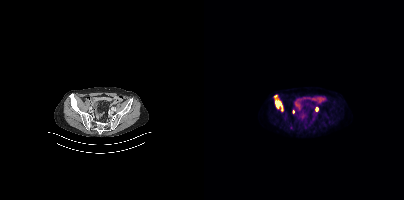
Technique: Left: CT. Right: PSMA PET, same axial level, 18F tracer. acquired on Siemens Biograph mCT Flow 20.
Findings: Coordinates are pixels of the whole 404×200 image, on the PET (right) panel. (showing 3 of 4 foci) PSMA-avid tumor lesion bounding box (x0,y0,x1,y1): [274,96,283,111]. Small PSMA-avid foci (2 to 4 PET voxels across) near (center x, center y): (317, 109); (293, 111).